Technique: Paired axial CT (left) and PSMA PET (right), 18F-PSMA tracer. acquired on Siemens Biograph mCT Flow 20. PET matrix 200×200, 4.1 mm in-plane voxel size.
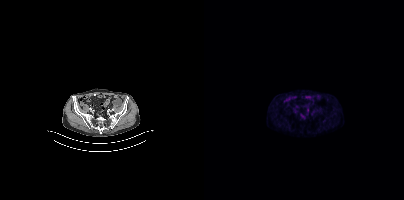
Findings: This slice has no annotated PSMA-avid lesion.